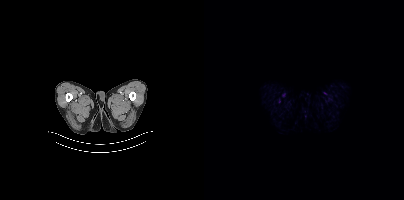
Technique: Two-panel axial: CT | PSMA PET, 18F tracer.
Findings: This slice has no annotated PSMA-avid lesion.